Technique: Two-panel axial: CT | PSMA PET, 18F tracer. acquired on Siemens Biograph mCT Flow 20. slice position z = -1159 mm. PET matrix 200×200, 4.1 mm in-plane voxel size.
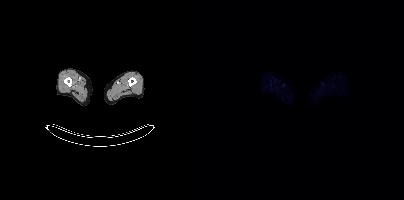
Findings: No tumor lesions annotated on this slice.